Facial anatomy redacted by setting a rectangular region of the head to black. Two-panel axial: CT | PSMA PET, 18F-PSMA tracer. PET matrix 200×200, 4.1 mm in-plane voxel size.
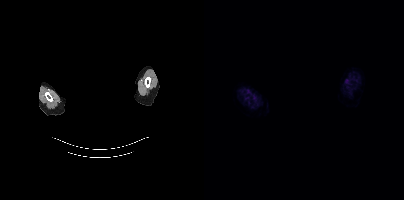
No PSMA-avid tumor lesions on this slice.